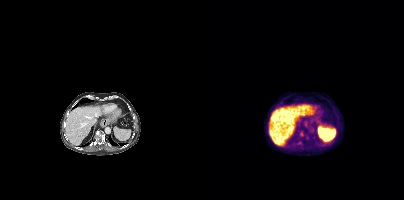
Two-panel axial: CT | PSMA PET, [18F]PSMA-1007 tracer. Slice 225 of 389. Coordinates are pixels of the whole 404×200 image, on the PET (right) panel. PSMA-avid tumor lesion bounding box (x1, y1, x2, y2): x1=297 y1=141 x2=301 y2=144. Small PSMA-avid foci (2 to 4 PET voxels across) near (center x, center y): (301, 133) / (306, 137).